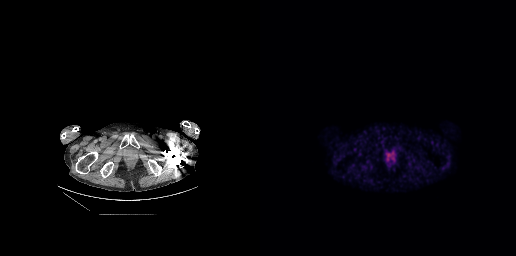
Findings: Coordinates are pixels of the whole 516×256 image, on the PET (right) panel. PSMA-avid tumor lesion bounding box (x0, y0)-(x1, y1): (387, 152)-(393, 157).
Technique: Two-panel axial: CT | PSMA PET, [18F]PSMA-1007 tracer. acquired on GE Discovery 690.